- Two-panel axial: CT | PSMA PET, [18F]PSMA-1007 tracer
- slice position z = -1466 mm
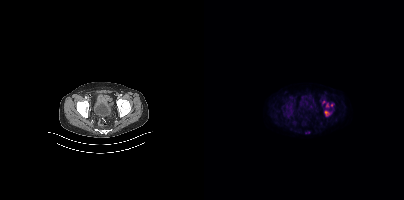
Findings: Coordinates are pixels of the whole 404×200 image, on the PET (right) panel. (showing 3 of 5 foci) PSMA-avid tumor lesion bounding box (x0,y0,x1,y1): [325,111,328,115]. Small PSMA-avid foci (2 to 4 PET voxels across) near (center x, center y): (327, 105); (331, 104).